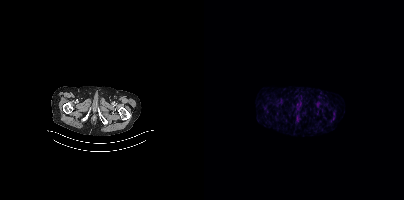
{"modality":"PSMA PET/CT","view":"axial","tracer":"68Ga","image_size":[404,200],"boxes_on":"pet_panel","coord_format":"x0,y0,x1,y1","psma_avid_lesions":false}